Paired axial CT (left) and PSMA PET (right), [18F]PSMA-1007 tracer.
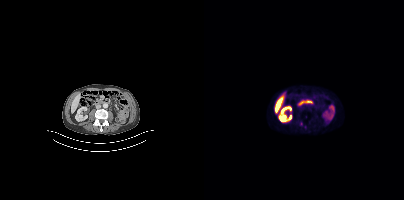
This slice has no annotated PSMA-avid lesion.